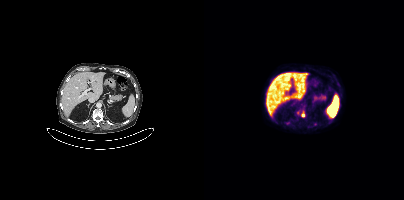
Left: CT. Right: PSMA PET, same axial level, 18F-PSMA tracer. Slice position z = -1152 mm. Coordinates are pixels of the whole 404×200 image, on the PET (right) panel. PSMA-avid tumor lesion bounding boxes (x0,y0,x1,y1): [296,110,300,115]; [301,111,304,116].